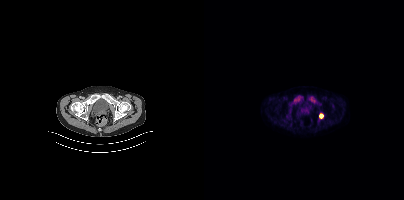
Findings: Coordinates are pixels of the whole 404×200 image, on the PET (right) panel. (showing 2 of 3 foci) PSMA-avid tumor lesion bounding boxes (x0,y0,x1,y1): [309,96,316,103] [319,113,323,118].
- Paired axial CT (left) and PSMA PET (right), 18F tracer
- slice position z = -748 mm